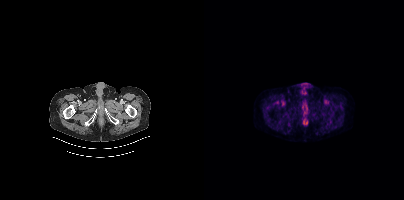
{"modality":"PSMA PET/CT","view":"axial","tracer":"[18F]PSMA-1007","image_size":[404,200],"boxes_on":"pet_panel","coord_format":"x0,y0,x1,y1","psma_avid_lesions":false}